Technique: Left: CT. Right: PSMA PET, same axial level, [18F]PSMA-1007 tracer. slice position z = 1090 mm. PET matrix 200×200, 4.1 mm in-plane voxel size.
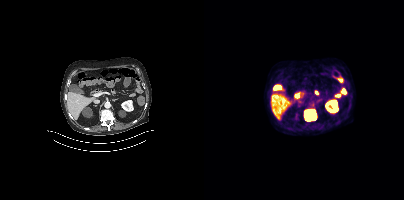
Findings: Coordinates are pixels of the whole 404×200 image, on the PET (right) panel. PSMA-avid tumor lesion bounding box (x0,y0,x1,y1): [304,109,316,121].